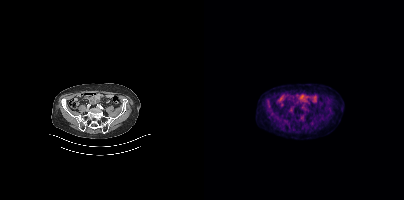
- Paired axial CT (left) and PSMA PET (right), 18F tracer
- slice position z = -1430 mm
- PET matrix 200×200, 4.1 mm in-plane voxel size
Findings: No PSMA-avid tumor lesions on this slice.